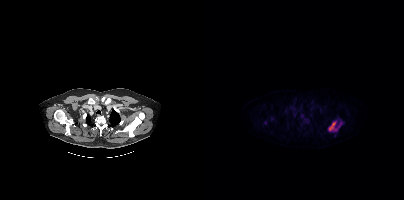
- Paired axial CT (left) and PSMA PET (right), 18F-PSMA tracer
- PET matrix 200×200, 4.1 mm in-plane voxel size
Findings: Coordinates are pixels of the whole 404×200 image, on the PET (right) panel. (showing 1 of 2 foci) PSMA-avid tumor lesion bounding box (x1, y1, x2, y2): x1=329 y1=121 x2=342 y2=131.